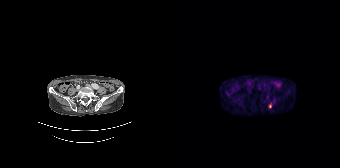
Left: CT. Right: PSMA PET, same axial level, 68Ga-PSMA tracer. Slice 68 of 195. Coordinates are pixels of the whole 340×168 image, on the PET (right) panel. Small PSMA-avid focus (2 to 4 PET voxels across) near (center x, center y): (270, 106).